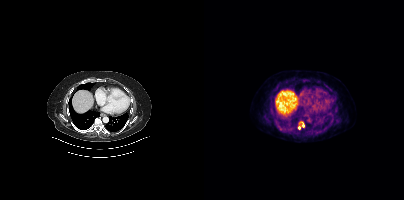
modality: PSMA PET/CT | tracer: 18F | view: axial | PET matrix: 200×200
Coordinates are pixels of the whole 404×200 image, on the PET (right) panel. (showing 1 of 3 foci) Small PSMA-avid focus (2 to 4 PET voxels across) near (center x, center y): (300, 124).